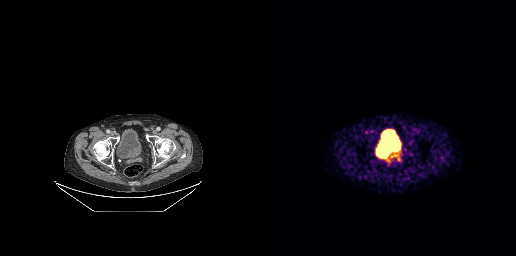
Technique: Two-panel axial: CT | PSMA PET, 68Ga tracer. acquired on GE Discovery 690. slice position z = -670 mm.
Findings: Coordinates are pixels of the whole 516×256 image, on the PET (right) panel. PSMA-avid tumor lesion bounding boxes (x0,y0,x1,y1): [391,154,398,157], [386,155,388,160]. Small PSMA-avid focus (2 to 4 PET voxels across) near (center x, center y): (398, 159).